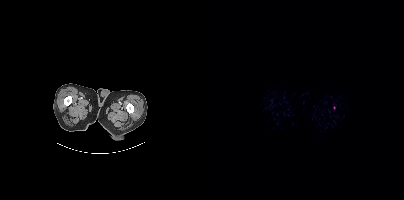
{"modality":"PSMA PET/CT","view":"axial","tracer":"18F","image_size":[404,200],"boxes_on":"pet_panel","coord_format":"x0,y0,x1,y1","psma_avid_lesions":false}